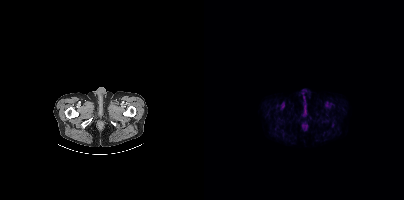
Findings: This slice has no annotated PSMA-avid lesion.
- Paired axial CT (left) and PSMA PET (right), 18F-PSMA tracer
- slice 30 of 435
- PET matrix 200×200, 4.1 mm in-plane voxel size